modality: PSMA PET/CT | tracer: 68Ga | view: axial
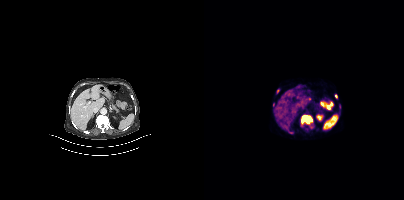
Coordinates are pixels of the whole 404×200 image, on the PET (right) panel. (showing 6 of 7 foci) PSMA-avid tumor lesion bounding boxes (x0,y0,x1,y1): [301,115,313,127] [276,89,279,93] [288,130,293,133]. Small PSMA-avid foci (2 to 4 PET voxels across) near (center x, center y): (305, 129) (336, 96) (273, 104).